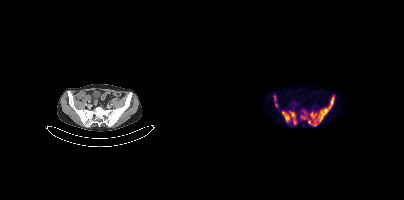
{"modality":"PSMA PET/CT","view":"axial","tracer":"[18F]PSMA-1007","image_size":[404,200],"boxes_on":"pet_panel","coord_format":"x0,y0,x1,y1","lesion_bboxes":[[300,95,334,126],[282,111,296,124],[274,95,276,101],[275,103,277,107]]}